An anonymization step blacked out a rectangle in this scan. Paired axial CT (left) and PSMA PET (right), 68Ga-PSMA tracer.
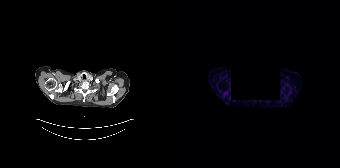
Negative for PSMA-avid disease on this slice.